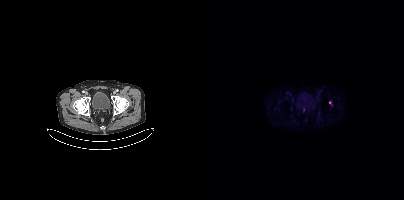
Technique: Two-panel axial: CT | PSMA PET, [18F]PSMA-1007 tracer. slice 61 of 403.
Findings: Coordinates are pixels of the whole 404×200 image, on the PET (right) panel. (showing 1 of 3 foci) Small PSMA-avid focus (2 to 4 PET voxels across) near (center x, center y): (303, 109).